redaction: face masked with black rectangle | modality: PSMA PET/CT | tracer: 18F-PSMA | view: axial
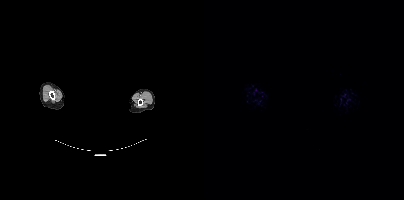
Negative for PSMA-avid disease on this slice.